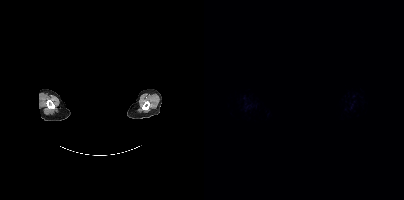
This slice has no annotated PSMA-avid lesion.
Face de-identified by blanking a block of the head.